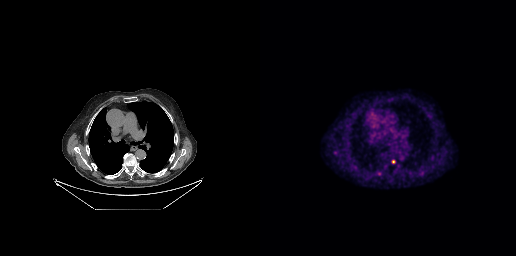
- Left: CT. Right: PSMA PET, same axial level, [18F]PSMA-1007 tracer
- slice 194 of 263
Findings: Coordinates are pixels of the whole 516×256 image, on the PET (right) panel. Small PSMA-avid focus (2 to 4 PET voxels across) near (center x, center y): (393, 161).